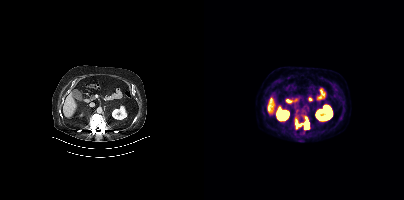
- Two-panel axial: CT | PSMA PET, 18F-PSMA tracer
- slice position z = 204 mm
Findings: Coordinates are pixels of the whole 404×200 image, on the PET (right) panel. PSMA-avid tumor lesion bounding boxes (x0,y0,x1,y1): [295,119,303,128]; [305,117,308,128]. Small PSMA-avid focus (2 to 4 PET voxels across) near (center x, center y): (302, 116).